Two-panel axial: CT | PSMA PET, 18F tracer. Acquired on GE Discovery 690.
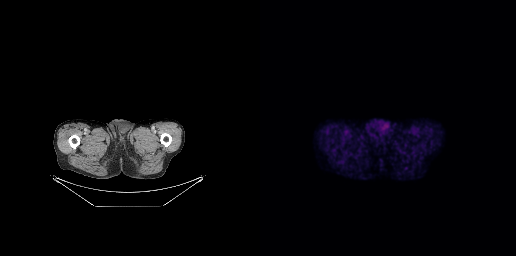
This slice has no annotated PSMA-avid lesion.